Left: CT. Right: PSMA PET, same axial level, 18F-PSMA tracer. PET matrix 200×200, 4.1 mm in-plane voxel size.
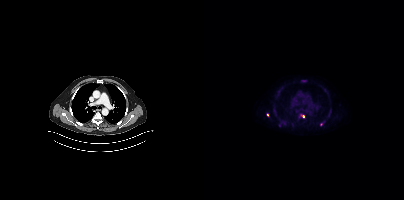
Coordinates are pixels of the whole 404×200 image, on the PET (right) panel. Small PSMA-avid foci (2 to 4 PET voxels across) near (center x, center y): (302, 116) / (267, 114) / (321, 125).